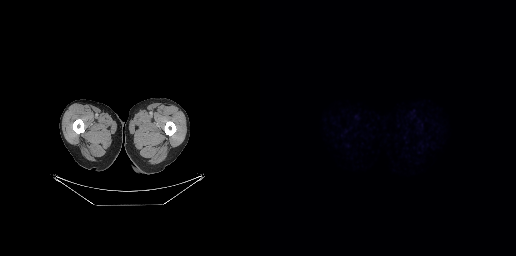
{"modality":"PSMA PET/CT","view":"axial","tracer":"[18F]PSMA-1007","image_size":[516,256],"boxes_on":"pet_panel","coord_format":"x0,y0,x1,y1","psma_avid_lesions":false}